- Paired axial CT (left) and PSMA PET (right), [18F]PSMA-1007 tracer
- slice 703 of 963
- PET matrix 200×200, 4.1 mm in-plane voxel size
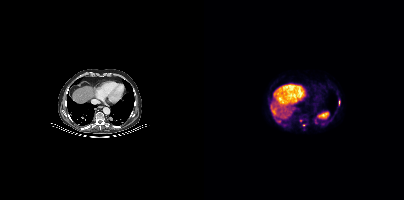
Findings: Coordinates are pixels of the whole 404×200 image, on the PET (right) panel. (showing 1 of 4 foci) Small PSMA-avid focus (2 to 4 PET voxels across) near (center x, center y): (279, 121).